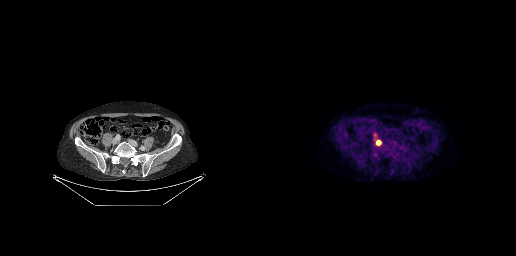
Findings: Coordinates are pixels of the whole 516×256 image, on the PET (right) panel. Small PSMA-avid focus (2 to 4 PET voxels across) near (center x, center y): (378, 142).
Technique: Paired axial CT (left) and PSMA PET (right), [18F]PSMA-1007 tracer. PET matrix 256×256, 2.7 mm in-plane voxel size.